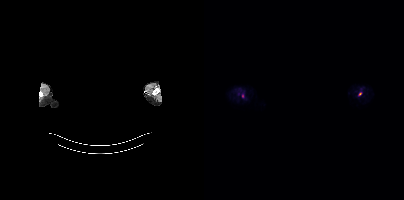
Technique: Left: CT. Right: PSMA PET, same axial level, 18F tracer. acquired on Siemens Biograph mCT Flow 20.
Note: Facial anatomy redacted by setting a rectangular region of the head to black.
Findings: Coordinates are pixels of the whole 404×200 image, on the PET (right) panel. Small PSMA-avid focus (2 to 4 PET voxels across) near (center x, center y): (360, 93).